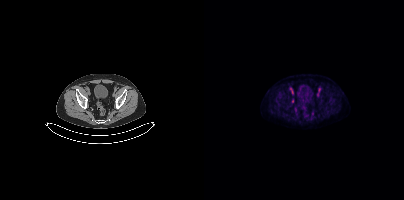
Coordinates are pixels of the whole 404×200 image, on the PET (right) panel. Small PSMA-avid focus (2 to 4 PET voxels across) near (center x, center y): (292, 100).
modality: PSMA PET/CT | tracer: [18F]PSMA-1007 | view: axial